- Two-panel axial: CT | PSMA PET, 68Ga-PSMA tracer
- slice 68 of 195
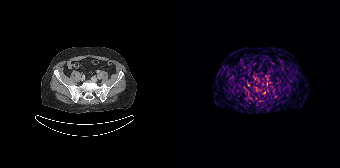
Findings: No tumor lesions annotated on this slice.